Two-panel axial: CT | PSMA PET, 18F tracer. Acquired on Siemens Biograph mCT Flow 20. Slice position z = -1622 mm. PET matrix 200×200, 4.1 mm in-plane voxel size.
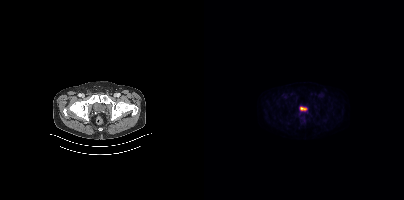
Coordinates are pixels of the whole 404×200 image, on the PET (right) panel. (showing 1 of 2 foci) Small PSMA-avid focus (2 to 4 PET voxels across) near (center x, center y): (299, 114).